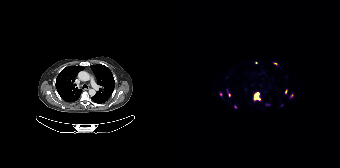
Coordinates are pixels of the whole 340×168 image, on the PET (right) panel. (showing 9 of 11 foci) PSMA-avid tumor lesion bounding boxes (x1, y1, x2, y2): x1=253 y1=92 x2=260 y2=101 | x1=227 y1=90 x2=230 y2=97 | x1=285 y1=89 x2=287 y2=94 | x1=273 y1=62 x2=277 y2=64. Small PSMA-avid foci (2 to 4 PET voxels across) near (center x, center y): (291, 95) | (220, 93) | (235, 106) | (256, 62) | (266, 104). Paired axial CT (left) and PSMA PET (right), 18F tracer. Acquired on Siemens Biograph 64-4R TruePoint. Slice 116 of 165. PET matrix 168×168, 4.1 mm in-plane voxel size.